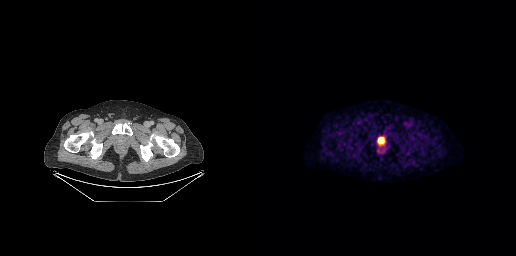
Coordinates are pixels of the whole 516×256 image, on the PET (right) panel. PSMA-avid tumor lesion bounding box (x0,y0,x1,y1): [378,137,383,142].